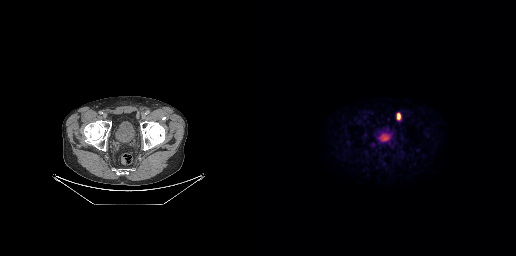
Coordinates are pixels of the whole 516×256 image, on the PET (right) panel. PSMA-avid tumor lesion bounding box (x0, y0)-(x1, y1): (397, 113)-(400, 119).